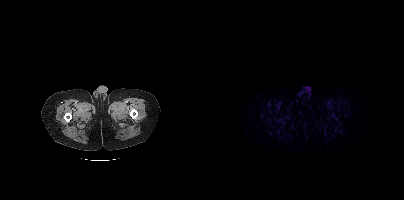
No PSMA-avid tumor lesions on this slice. Two-panel axial: CT | PSMA PET, 68Ga tracer. Acquired on Siemens Biograph mCT Flow 20.